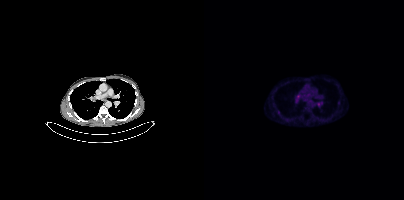
Coordinates are pixels of the whole 404×200 image, on the PET (right) panel. Small PSMA-avid foci (2 to 4 PET voxels across) near (center x, center y): (298, 96) (278, 111) (317, 103) (321, 103). Left: CT. Right: PSMA PET, same axial level, [18F]PSMA-1007 tracer. PET matrix 200×200, 4.1 mm in-plane voxel size.